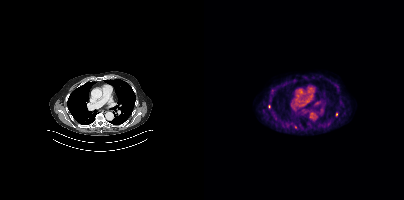
Paired axial CT (left) and PSMA PET (right), 18F tracer. Acquired on Siemens Biograph mCT Flow 20. PET matrix 200×200, 4.1 mm in-plane voxel size. Coordinates are pixels of the whole 404×200 image, on the PET (right) panel. Small PSMA-avid foci (2 to 4 PET voxels across) near (center x, center y): (269, 106) | (295, 127) | (336, 114).